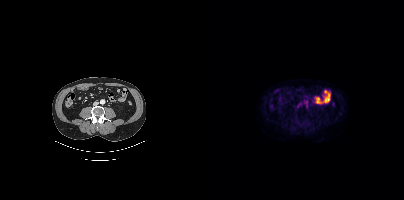
modality: PSMA PET/CT | tracer: 18F-PSMA | view: axial | PET matrix: 200×200
Negative for PSMA-avid disease on this slice.